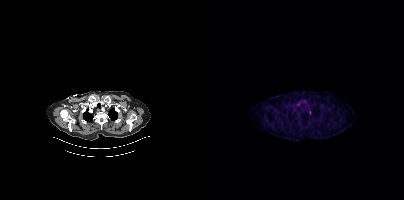
- Paired axial CT (left) and PSMA PET (right), 18F tracer
Findings: Coordinates are pixels of the whole 404×200 image, on the PET (right) panel. PSMA-avid tumor lesion bounding box (x0,y0,x1,y1): [309,110,311,114].